- Left: CT. Right: PSMA PET, same axial level, [18F]PSMA-1007 tracer
- slice 75 of 395
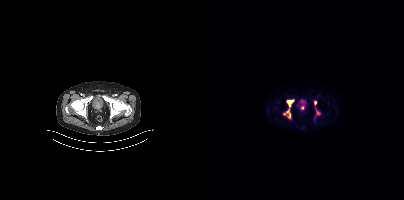
Findings: Coordinates are pixels of the whole 404×200 image, on the PET (right) panel. PSMA-avid tumor lesion bounding boxes (x1, y1, x2, y2): x1=283 y1=99 x2=294 y2=118 / x1=315 y1=108 x2=320 y2=115 / x1=314 y1=100 x2=317 y2=105. Small PSMA-avid focus (2 to 4 PET voxels across) near (center x, center y): (302, 107).